modality: PSMA PET/CT | tracer: 18F | view: axial | PET matrix: 200×200
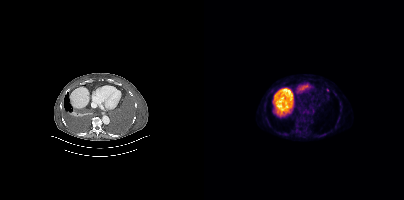
Coordinates are pixels of the whole 404×200 image, on the PET (right) panel. (showing 1 of 2 foci) PSMA-avid tumor lesion bounding box (x0,y0,x1,y1): [312,108,314,112].